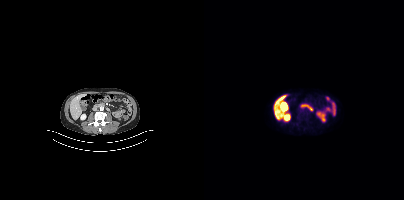
Negative for PSMA-avid disease on this slice.